modality: PSMA PET/CT | tracer: [18F]PSMA-1007 | view: axial | PET matrix: 200×200
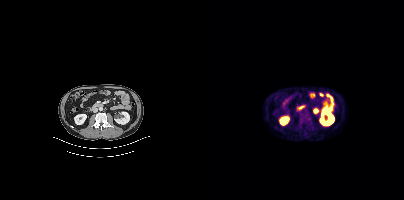
Coordinates are pixels of the whole 404×200 image, on the PET (right) panel. PSMA-avid tumor lesion bounding box (x0, y0)-(x1, y1): (299, 114)-(311, 123).